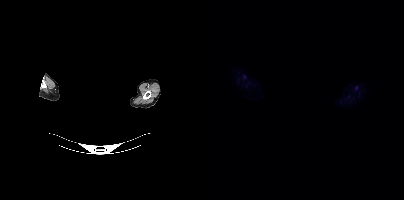
{"modality":"PSMA PET/CT","view":"axial","tracer":"18F-PSMA","image_size":[404,200],"boxes_on":"pet_panel","coord_format":"x0,y0,x1,y1","deidentification":"face masked with black rectangle","psma_avid_lesions":false}